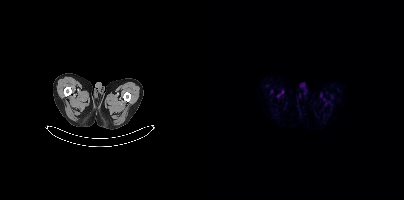
No PSMA-avid tumor lesions on this slice.